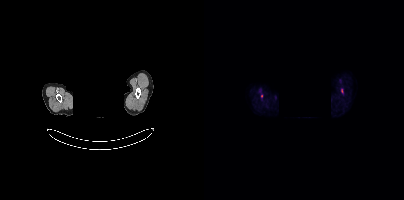
Two-panel axial: CT | PSMA PET, 18F tracer. Slice position z = -868 mm. PET matrix 200×200, 4.1 mm in-plane voxel size. A rectangle over the head was blacked out to remove identifiable facial features. Coordinates are pixels of the whole 404×200 image, on the PET (right) panel. Small PSMA-avid foci (2 to 4 PET voxels across) near (center x, center y): (341, 90); (261, 95).